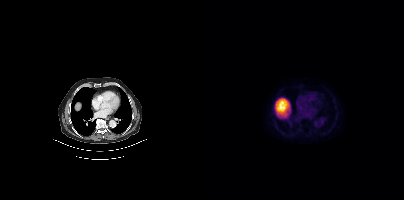
No PSMA-avid tumor lesions on this slice. Left: CT. Right: PSMA PET, same axial level, [18F]PSMA-1007 tracer. Acquired on Siemens Biograph mCT Flow 20.